modality: PSMA PET/CT | tracer: [18F]PSMA-1007 | view: axial | PET matrix: 200×200
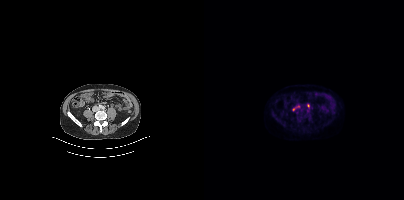
Coordinates are pixels of the whole 404×200 image, on the PET (right) panel. (showing 1 of 2 foci) Small PSMA-avid focus (2 to 4 PET voxels across) near (center x, center y): (308, 105).